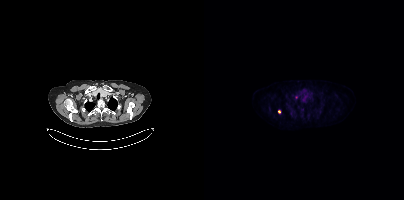
Coordinates are pixels of the whole 404×200 image, on the PET (right) panel. (showing 1 of 2 foci) Small PSMA-avid focus (2 to 4 PET voxels across) near (center x, center y): (279, 111).